Technique: Paired axial CT (left) and PSMA PET (right), 18F tracer. slice position z = -916 mm. PET matrix 168×168, 4.1 mm in-plane voxel size.
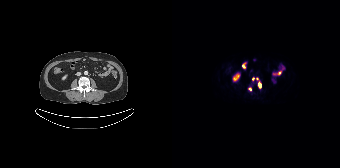
Findings: Coordinates are pixels of the whole 340×168 image, on the PET (right) panel. PSMA-avid tumor lesion bounding boxes (x0, y0)-(x1, y1): (258, 82)-(261, 88) / (248, 87)-(251, 91). Small PSMA-avid foci (2 to 4 PET voxels across) near (center x, center y): (253, 78) / (257, 78).